Technique: Two-panel axial: CT | PSMA PET, 18F tracer. acquired on Siemens Biograph mCT Flow 20.
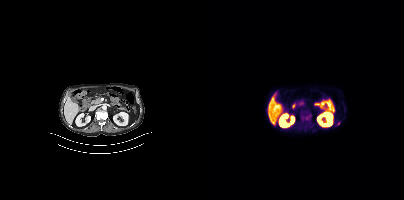
Findings: Coordinates are pixels of the whole 404×200 image, on the PET (right) panel. (showing 3 of 5 foci) Small PSMA-avid foci (2 to 4 PET voxels across) near (center x, center y): (307, 118) / (302, 117) / (338, 123).